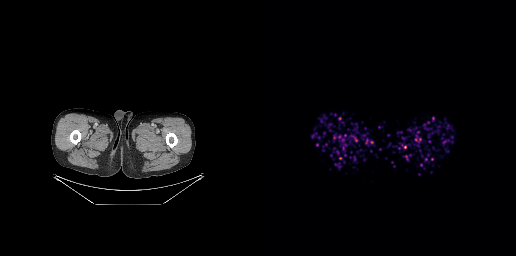
{"modality":"PSMA PET/CT","view":"axial","tracer":"68Ga","image_size":[516,256],"boxes_on":"pet_panel","coord_format":"x0,y0,x1,y1","psma_avid_lesions":false}